Left: CT. Right: PSMA PET, same axial level, 68Ga tracer.
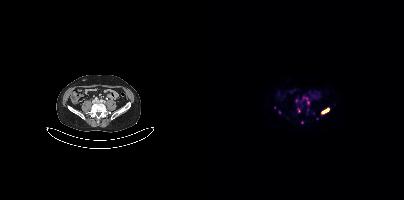
Coordinates are pixels of the whole 404×200 image, on the PET (right) panel. PSMA-avid tumor lesion bounding boxes (partial; 4 more foci not listed):
| # | x0 | y0 | x1 | y1 |
|---|---|---|---|---|
| 1 | 304 | 97 | 309 | 104 |
| 2 | 322 | 108 | 328 | 113 |
Small PSMA-avid foci (2 to 4 PET voxels across) near (center x, center y): (307, 109); (279, 112).